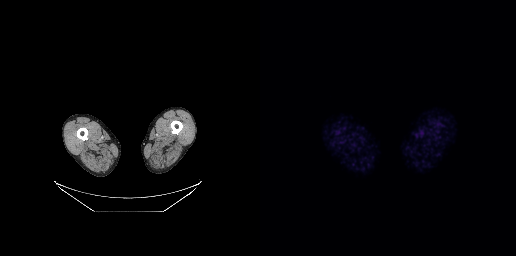
modality: PSMA PET/CT | tracer: 18F-PSMA | view: axial
Negative for PSMA-avid disease on this slice.